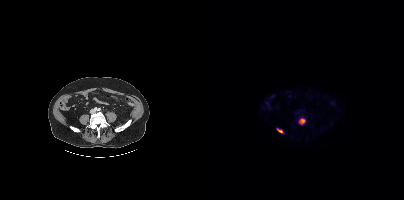
{"image_size":[404,200],"boxes_on":"pet_panel","coord_format":"x0,y0,x1,y1","lesion_bboxes":[[299,118,305,124],[277,128,282,133]],"modality":"PSMA PET/CT","view":"axial","tracer":"[18F]PSMA-1007"}